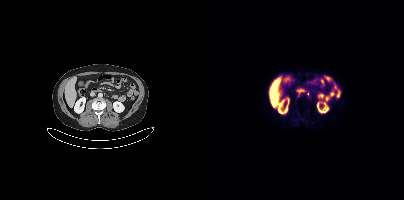
{"modality":"PSMA PET/CT","view":"axial","tracer":"18F","image_size":[404,200],"boxes_on":"pet_panel","coord_format":"x0,y0,x1,y1","lesion_bboxes":[],"small_foci_centers":[[308,93],[298,96]]}